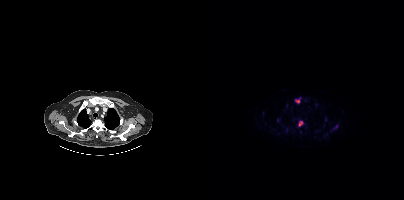
{"modality":"PSMA PET/CT","view":"axial","tracer":"[18F]PSMA-1007","image_size":[404,200],"boxes_on":"pet_panel","coord_format":"x0,y0,x1,y1","lesion_bboxes":[[299,121,303,126],[295,98,300,103]]}